Left: CT. Right: PSMA PET, same axial level, 68Ga tracer. Acquired on Siemens Biograph 64-4R TruePoint. Slice position z = -769 mm. PET matrix 168×168, 4.1 mm in-plane voxel size.
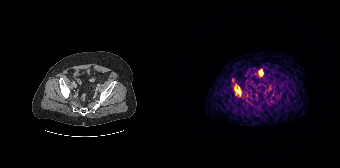
Coordinates are pixels of the whole 340×168 image, on the PET (right) panel. PSMA-avid tumor lesion bounding box (x0,y0,x1,y1): [234,84,241,96].